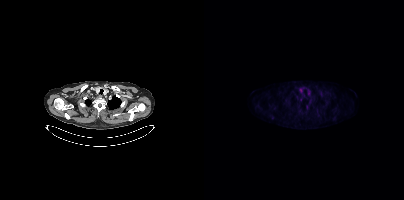
Findings: Only PSMA-avid lesion pieces thinner than 2 PET voxels on this slice (not listed).
Technique: Two-panel axial: CT | PSMA PET, 18F-PSMA tracer. acquired on Siemens Biograph mCT Flow 20. slice 346 of 421. PET matrix 200×200, 4.1 mm in-plane voxel size.